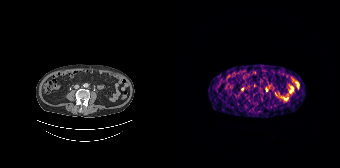
- Two-panel axial: CT | PSMA PET, 68Ga tracer
- PET matrix 168×168, 4.1 mm in-plane voxel size
Findings: Negative for PSMA-avid disease on this slice.